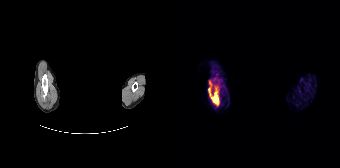
Coordinates are pixels of the whole 340×168 image, on the PET (right) panel. PSMA-avid tumor lesion bounding boxes:
| # | x0 | y0 | x1 | y1 |
|---|---|---|---|---|
| 1 | 208 | 80 | 219 | 105 |
A rectangular block over the head has been blanked out for de-identification. Two-panel axial: CT | PSMA PET, [68Ga]Ga-PSMA-11 tracer. Slice 173 of 195.